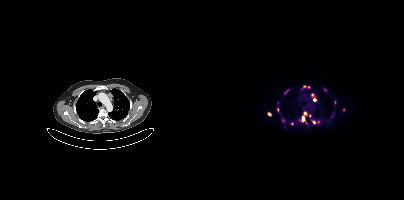
Left: CT. Right: PSMA PET, same axial level, [18F]PSMA-1007 tracer. Coordinates are pixels of the whole 404×200 image, on the PET (right) panel. (showing 13 of 14 foci) PSMA-avid tumor lesion bounding boxes (x0,y0,x1,y1): [302,112,306,121]; [311,93,315,100]; [303,85,309,87]; [282,118,285,122]; [311,120,315,123]; [284,90,288,93]. Small PSMA-avid foci (2 to 4 PET voxels across) near (center x, center y): (335, 102); (325, 89); (344, 109); (269, 114); (277, 109); (318, 122); (309, 115).